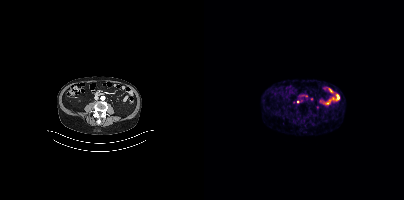
Coordinates are pixels of the whole 404×200 image, on the PET (right) panel. Small PSMA-avid foci (2 to 4 PET voxels across) near (center x, center y): (311, 99) / (298, 102).